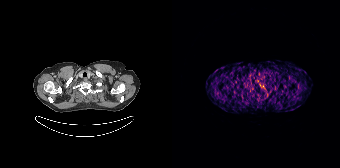
Left: CT. Right: PSMA PET, same axial level, 68Ga tracer. No tumor lesions annotated on this slice.